- Paired axial CT (left) and PSMA PET (right), [18F]PSMA-1007 tracer
- acquired on Siemens Biograph 64-4R TruePoint
- slice position z = -798 mm
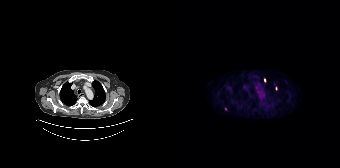
Findings: Coordinates are pixels of the whole 340×168 image, on the PET (right) panel. Small PSMA-avid foci (2 to 4 PET voxels across) near (center x, center y): (265, 80); (276, 88); (225, 108).